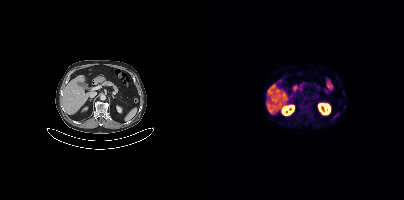
This slice has no annotated PSMA-avid lesion. Left: CT. Right: PSMA PET, same axial level, 18F tracer. Acquired on Siemens Biograph mCT Flow 20. PET matrix 200×200, 4.1 mm in-plane voxel size.